Any black rectangle over the head is a privacy mask, not anatomy.
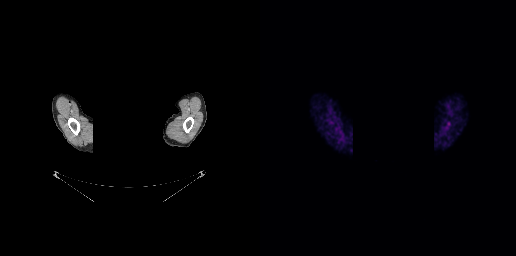
This slice has no annotated PSMA-avid lesion.